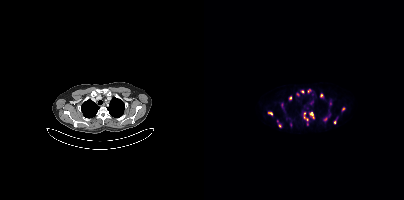
Findings: Coordinates are pixels of the whole 404×200 image, on the PET (right) panel. (showing 15 of 17 foci) PSMA-avid tumor lesion bounding boxes (x0,y0,x1,y1): [323,113,330,121], [304,112,308,120], [309,113,314,118], [342,107,345,111]. Small PSMA-avid foci (2 to 4 PET voxels across) near (center x, center y): (279, 125), (309, 90), (297, 94), (321, 95), (290, 97), (270, 113), (330, 103), (302, 91), (311, 103), (334, 122), (290, 124).
- Left: CT. Right: PSMA PET, same axial level, 18F tracer
- acquired on Siemens Biograph mCT Flow 20
- slice position z = 414 mm